- Left: CT. Right: PSMA PET, same axial level, [18F]PSMA-1007 tracer
- PET matrix 168×168, 4.1 mm in-plane voxel size
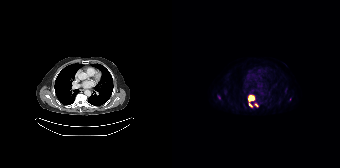
Findings: Coordinates are pixels of the whole 340×168 image, on the PET (right) panel. (showing 3 of 4 foci) PSMA-avid tumor lesion bounding boxes (x1, y1, x2, y2): x1=248 y1=94 x2=255 y2=107 / x1=254 y1=103 x2=258 y2=107. Small PSMA-avid focus (2 to 4 PET voxels across) near (center x, center y): (219, 97).